- Paired axial CT (left) and PSMA PET (right), 18F-PSMA tracer
- acquired on Siemens Biograph mCT Flow 20
- slice position z = -824 mm
- PET matrix 200×200, 4.1 mm in-plane voxel size
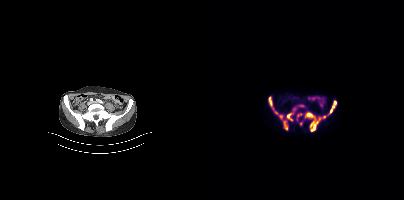
Findings: Coordinates are pixels of the whole 404×200 image, on the PET (right) panel. (showing 10 of 11 foci) PSMA-avid tumor lesion bounding boxes (x1, y1, x2, y2): x1=305 y1=112 x2=320 y2=131 / x1=323 y1=100 x2=337 y2=117 / x1=286 y1=108 x2=295 y2=121 / x1=283 y1=120 x2=287 y2=130 / x1=268 y1=96 x2=273 y2=109 / x1=297 y1=113 x2=301 y2=117 / x1=279 y1=115 x2=282 y2=119 / x1=299 y1=105 x2=303 y2=106. Small PSMA-avid foci (2 to 4 PET voxels across) near (center x, center y): (276, 112) / (301, 123).